deidentification: privacy mask (black rectangle) | modality: PSMA PET/CT | tracer: [18F]PSMA-1007 | view: axial
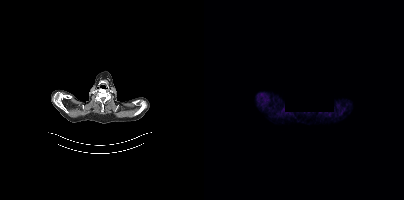
No tumor lesions annotated on this slice.